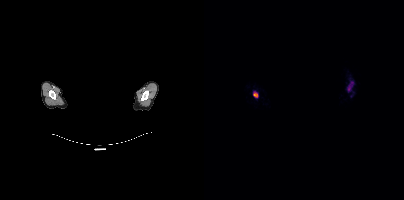
{"image_size":[404,200],"boxes_on":"pet_panel","coord_format":"x0,y0,x1,y1","lesion_bboxes":[[253,91,258,97],[348,84,352,90]],"redaction":"rectangular block over head set to black","modality":"PSMA PET/CT","view":"axial","tracer":"[18F]PSMA-1007"}